Technique: Paired axial CT (left) and PSMA PET (right), [18F]PSMA-1007 tracer.
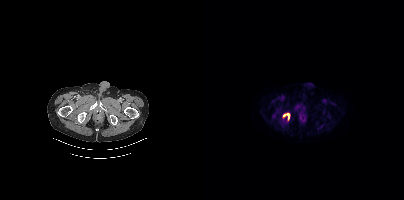
Findings: Coordinates are pixels of the whole 404×200 image, on the PET (right) panel. PSMA-avid tumor lesion bounding box (x0, y0)-(x1, y1): (283, 113)-(289, 119).